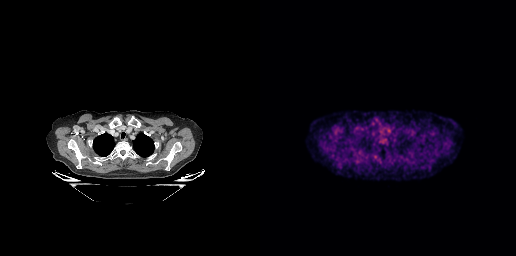
Technique: Paired axial CT (left) and PSMA PET (right), 18F tracer. acquired on GE Discovery 690. slice 220 of 263.
Findings: This slice has no annotated PSMA-avid lesion.